Paired axial CT (left) and PSMA PET (right), 18F-PSMA tracer. PET matrix 200×200, 4.1 mm in-plane voxel size.
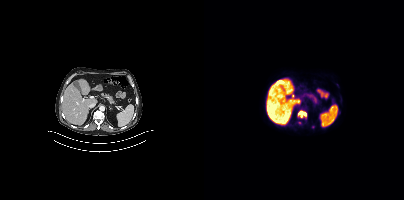
Coordinates are pixels of the whole 404×200 image, on the PET (right) panel. PSMA-avid tumor lesion bounding box (x0,y0,x1,y1): [298,110,306,117].